modality: PSMA PET/CT | tracer: 18F | view: axial
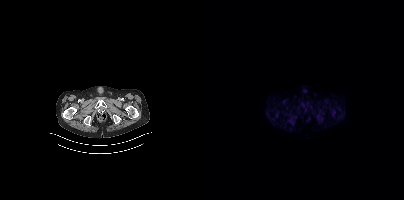
This slice has no annotated PSMA-avid lesion.